Face de-identified by blanking a block of the head. Two-panel axial: CT | PSMA PET, 18F-PSMA tracer.
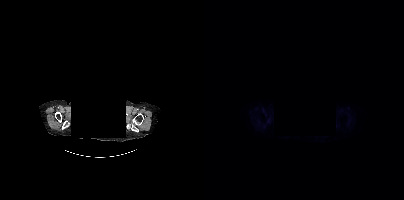
No tumor lesions annotated on this slice.